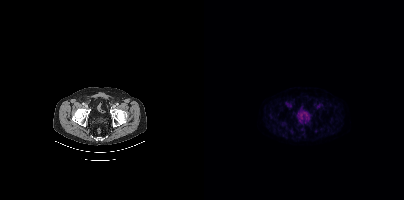
Negative for PSMA-avid disease on this slice. Paired axial CT (left) and PSMA PET (right), 18F-PSMA tracer.